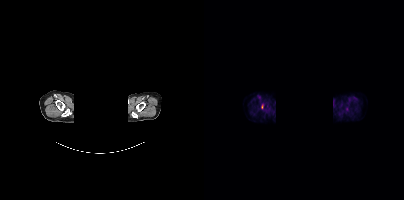
{"modality":"PSMA PET/CT","view":"axial","tracer":"18F-PSMA","image_size":[404,200],"boxes_on":"pet_panel","coord_format":"x0,y0,x1,y1","partial":true,"lesion_bboxes":[],"redaction":"rectangular block over head set to black"}